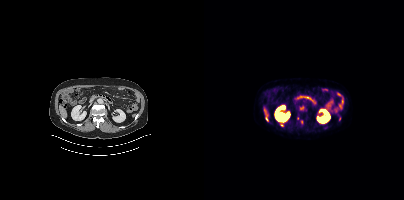
Coordinates are pixels of the whole 404×200 image, on the PET (right) panel. PSMA-avid tumor lesion bounding box (x1, y1, x2, y2): x1=265 y1=117 x2=268 y2=121.